Face de-identified by blanking a block of the head. Left: CT. Right: PSMA PET, same axial level, 18F-PSMA tracer. Slice position z = -889 mm.
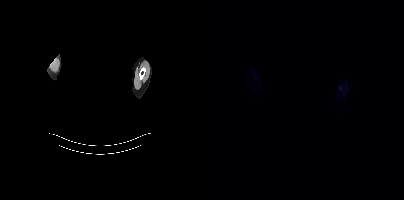
This slice has no annotated PSMA-avid lesion.